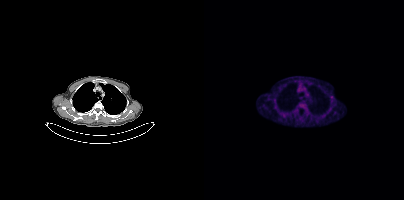
Coordinates are pixels of the whole 404×200 image, on the PET (right) panel. Small PSMA-avid focus (2 to 4 PET voxels across) near (center x, center y): (331, 97). Two-panel axial: CT | PSMA PET, 18F-PSMA tracer.